Paired axial CT (left) and PSMA PET (right), [18F]PSMA-1007 tracer. Acquired on Siemens Biograph mCT Flow 20. Slice position z = -611 mm.
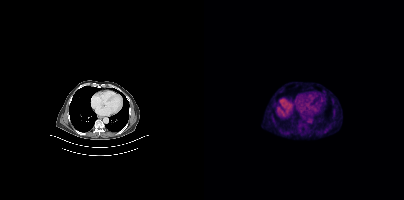
No tumor lesions annotated on this slice.